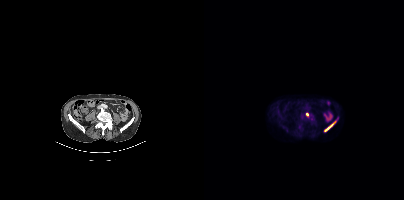
Coordinates are pixels of the whole 404×200 image, on the PET (right) panel. PSMA-avid tumor lesion bounding box (x1, y1, x2, y2): x1=325 y1=124 x2=332 y2=130. Small PSMA-avid foci (2 to 4 PET voxels across) near (center x, center y): (307, 114) | (335, 121).